Technique: Two-panel axial: CT | PSMA PET, [68Ga]Ga-PSMA-11 tracer. PET matrix 256×256, 2.7 mm in-plane voxel size.
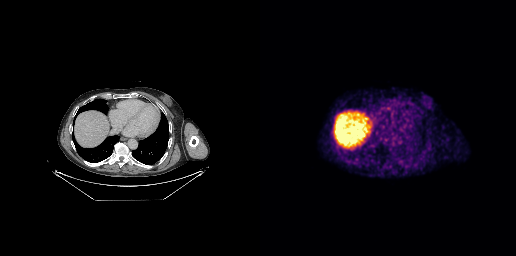
Findings: This slice has no annotated PSMA-avid lesion.